Technique: Two-panel axial: CT | PSMA PET, 68Ga-PSMA tracer.
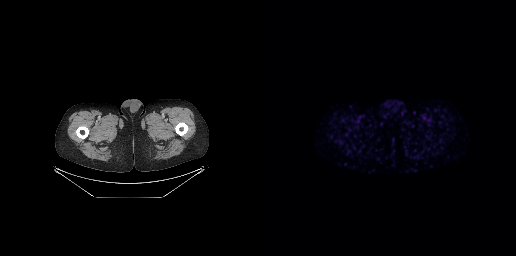
Findings: This slice has no annotated PSMA-avid lesion.